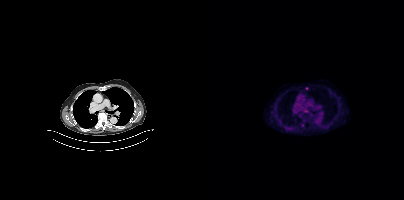
{"modality":"PSMA PET/CT","view":"axial","tracer":"[18F]PSMA-1007","image_size":[404,200],"boxes_on":"pet_panel","coord_format":"x0,y0,x1,y1","partial":true,"lesion_bboxes":[]}